- Paired axial CT (left) and PSMA PET (right), [18F]PSMA-1007 tracer
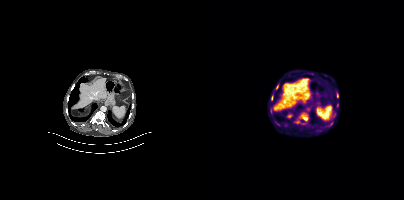
Findings: Coordinates are pixels of the whole 404×200 image, on the PET (right) panel. PSMA-avid tumor lesion bounding box (x0,y0,x1,y1): [300,115,306,120]. Small PSMA-avid foci (2 to 4 PET voxels across) near (center x, center y): (331, 124); (298, 122); (272, 94).